- Paired axial CT (left) and PSMA PET (right), 18F tracer
- PET matrix 200×200, 4.1 mm in-plane voxel size
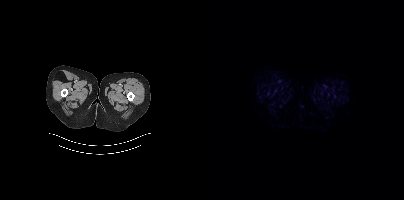
Findings: No tumor lesions annotated on this slice.